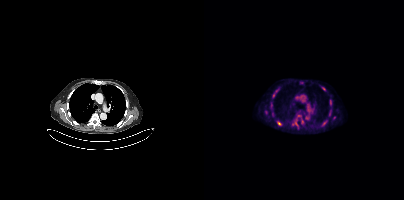
Coordinates are pixels of the whole 404×200 image, on the PET (right) panel. (showing 4 of 7 foci) PSMA-avid tumor lesion bounding boxes (x1, y1, x2, y2): x1=277 y1=121 x2=281 y2=125; x1=271 y1=103 x2=272 y2=107. Small PSMA-avid foci (2 to 4 PET voxels across) near (center x, center y): (323, 88); (324, 123).